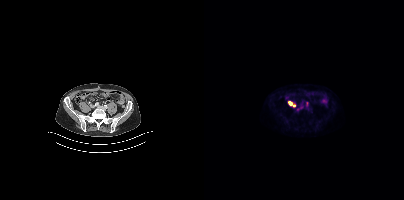
Coordinates are pixels of the whole 404×200 image, on the PET (right) panel. PSMA-avid tumor lesion bounding box (x1, y1, x2, y2): x1=288 y1=101 x2=295 y2=107.